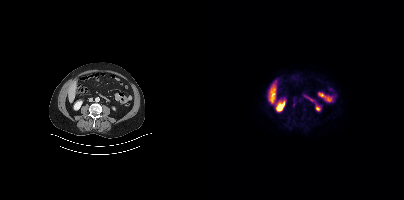
Findings: This slice has no annotated PSMA-avid lesion.
Technique: Paired axial CT (left) and PSMA PET (right), 18F tracer. acquired on Siemens Biograph mCT Flow 20. slice 162 of 413.